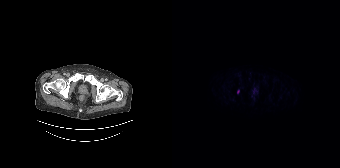
Technique: Left: CT. Right: PSMA PET, same axial level, 18F-PSMA tracer. PET matrix 168×168, 4.1 mm in-plane voxel size.
Findings: Coordinates are pixels of the whole 340×168 image, on the PET (right) panel. Small PSMA-avid focus (2 to 4 PET voxels across) near (center x, center y): (238, 91).